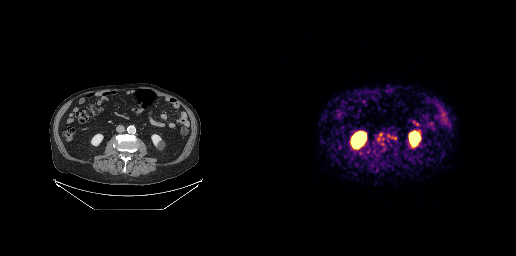
Coordinates are pixels of the whole 516×256 image, on the PET (right) panel. (showing 1 of 2 foci) Small PSMA-avid focus (2 to 4 PET voxels across) near (center x, center y): (380, 134).